Technique: Left: CT. Right: PSMA PET, same axial level, 18F-PSMA tracer. PET matrix 200×200, 4.1 mm in-plane voxel size.
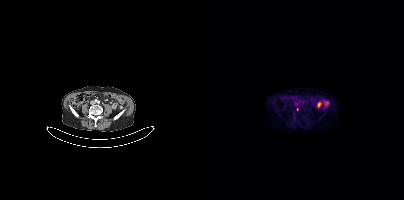
Findings: Coordinates are pixels of the whole 404×200 image, on the PET (right) panel. Small PSMA-avid focus (2 to 4 PET voxels across) near (center x, center y): (297, 109).